modality: PSMA PET/CT | tracer: [18F]PSMA-1007 | view: axial | PET matrix: 200×200
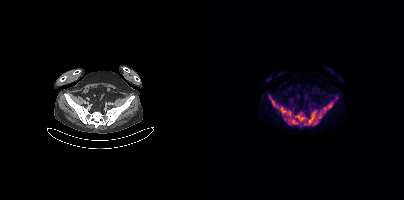
Coordinates are pixels of the whole 404×200 image, on the PET (right) panel. (showing 4 of 7 foci) PSMA-avid tumor lesion bounding boxes (x0, y0)-(x1, y1): (288, 114)-(319, 125); (271, 100)-(278, 107). Small PSMA-avid foci (2 to 4 PET voxels across) near (center x, center y): (329, 106); (324, 108).